Face de-identified by blanking a block of the head. Left: CT. Right: PSMA PET, same axial level, [18F]PSMA-1007 tracer. Acquired on Siemens Biograph mCT Flow 20. Slice 401 of 429. PET matrix 200×200, 4.1 mm in-plane voxel size.
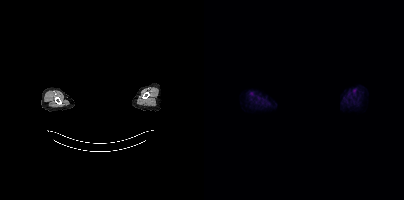
No tumor lesions annotated on this slice.